Technique: Paired axial CT (left) and PSMA PET (right), 18F tracer. slice position z = -964 mm.
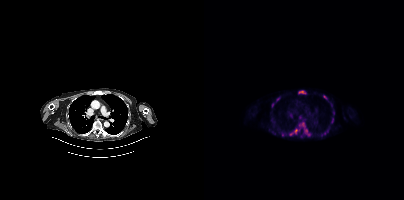
Findings: Coordinates are pixels of the whole 404×200 image, on the PET (right) panel. (showing 11 of 14 foci) PSMA-avid tumor lesion bounding boxes (x1, y1, x2, y2): x1=289 y1=129 x2=297 y2=135 | x1=305 y1=129 x2=311 y2=136 | x1=299 y1=122 x2=304 y2=127 | x1=321 y1=131 x2=326 y2=136 | x1=281 y1=132 x2=285 y2=136 | x1=299 y1=91 x2=305 y2=93 | x1=323 y1=95 x2=326 y2=99 | x1=276 y1=97 x2=279 y2=101 | x1=272 y1=103 x2=273 y2=107. Small PSMA-avid foci (2 to 4 PET voxels across) near (center x, center y): (273, 132) | (300, 117).